Left: CT. Right: PSMA PET, same axial level, [18F]PSMA-1007 tracer. Slice position z = -913 mm.
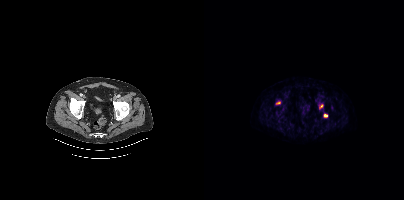
Coordinates are pixels of the whole 404×200 image, on the PET (right) panel. PSMA-avid tumor lesion bounding boxes (x0, y0)-(x1, y1): (323, 114)-(327, 117); (276, 101)-(280, 104); (319, 104)-(323, 108).